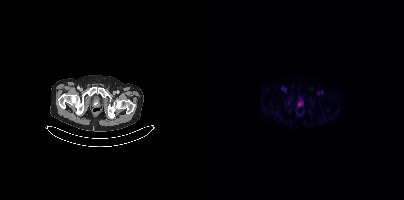
No tumor lesions annotated on this slice. Paired axial CT (left) and PSMA PET (right), 18F tracer. Slice 61 of 431.